Left: CT. Right: PSMA PET, same axial level, [18F]PSMA-1007 tracer. PET matrix 200×200, 4.1 mm in-plane voxel size.
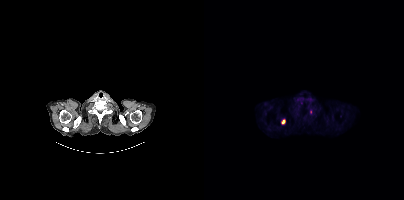
Coordinates are pixels of the whole 404×200 image, on the PET (right) panel. Small PSMA-avid foci (2 to 4 PET voxels across) near (center x, center y): (283, 121); (310, 112).